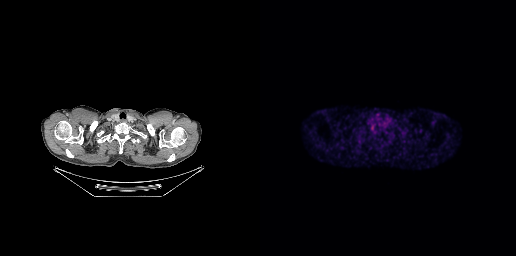
{"modality":"PSMA PET/CT","view":"axial","tracer":"18F","image_size":[516,256],"boxes_on":"pet_panel","coord_format":"x0,y0,x1,y1","psma_avid_lesions":false}